- Two-panel axial: CT | PSMA PET, [18F]PSMA-1007 tracer
- acquired on Siemens Biograph mCT Flow 20
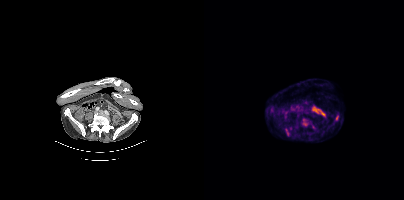
Findings: Coordinates are pixels of the whole 404×200 image, on the PET (right) panel. PSMA-avid tumor lesion bounding boxes (x0,y0,x1,y1): [302,119,307,125]; [285,129,288,133].